A rectangle over the head was blacked out to remove identifiable facial features. Paired axial CT (left) and PSMA PET (right), 68Ga tracer. Slice position z = -214 mm.
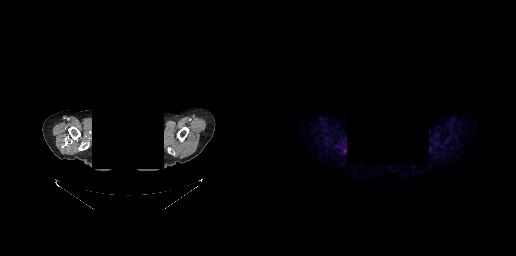
No tumor lesions annotated on this slice.